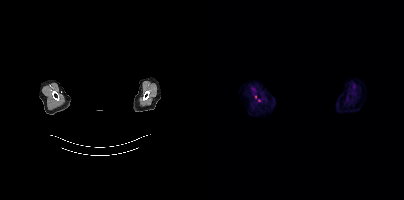
Findings: Coordinates are pixels of the whole 404×200 image, on the PET (right) panel. (showing 1 of 2 foci) Small PSMA-avid focus (2 to 4 PET voxels across) near (center x, center y): (255, 96).
Technique: Left: CT. Right: PSMA PET, same axial level, 18F tracer. acquired on Siemens Biograph mCT Flow 20. slice position z = -962 mm. PET matrix 200×200, 4.1 mm in-plane voxel size.
Note: Facial anatomy redacted by setting a rectangular region of the head to black.